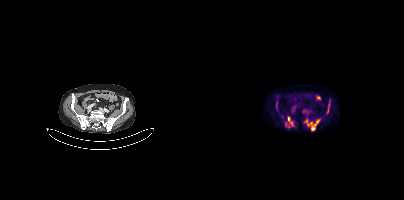
Coordinates are pixels of the whole 404×200 image, on the PET (right) panel. (showing 5 of 7 foci) PSMA-avid tumor lesion bounding boxes (x0, y0)-(x1, y1): (307, 120)-(319, 130); (288, 116)-(293, 125); (327, 102)-(329, 113). Small PSMA-avid foci (2 to 4 PET voxels across) near (center x, center y): (306, 121); (285, 124).